Technique: Left: CT. Right: PSMA PET, same axial level, 18F-PSMA tracer.
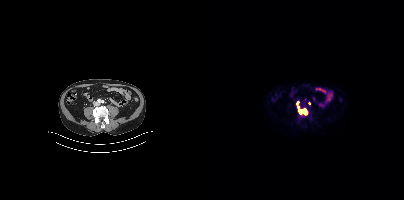
Findings: Coordinates are pixels of the whole 404×200 image, on the PET (right) panel. (showing 3 of 4 foci) PSMA-avid tumor lesion bounding box (x0,y0,x1,y1): [298,109,307,114]. Small PSMA-avid foci (2 to 4 PET voxels across) near (center x, center y): (297, 106); (297, 102).